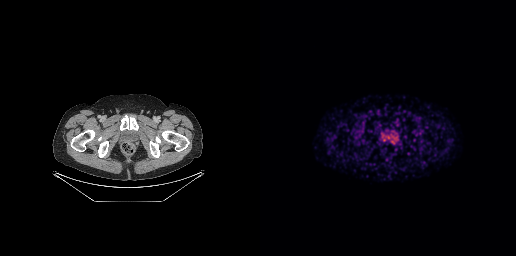
Two-panel axial: CT | PSMA PET, [68Ga]Ga-PSMA-11 tracer. Slice 73 of 299. Coordinates are pixels of the whole 516×256 image, on the PET (right) panel. PSMA-avid tumor lesion bounding box (x1, y1, x2, y2): x1=389 y1=140 x2=395 y2=144.